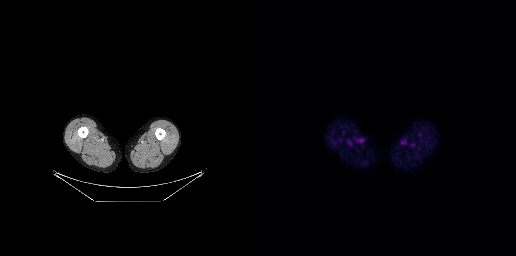
- Two-panel axial: CT | PSMA PET, [18F]PSMA-1007 tracer
- PET matrix 256×256, 2.7 mm in-plane voxel size
Findings: No PSMA-avid tumor lesions on this slice.